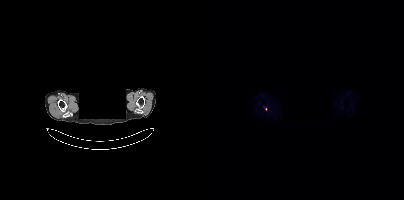
{"modality":"PSMA PET/CT","view":"axial","tracer":"18F-PSMA","image_size":[404,200],"boxes_on":"pet_panel","coord_format":"x0,y0,x1,y1","lesion_bboxes":[],"small_foci_centers":[[265,108]],"de-identification":"head region blacked out before release"}